modality: PSMA PET/CT | tracer: 18F | view: axial | PET matrix: 256×256
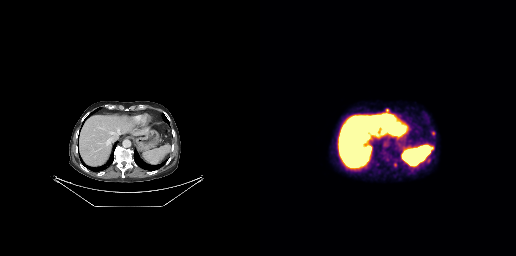
Coordinates are pixels of the whole 516×256 image, on the PET (right) panel. PSMA-avid tumor lesion bounding boxes (x1, y1, x2, y2): x1=385 y1=108 x2=390 y2=113; x1=432 y1=131 x2=434 y2=135. Small PSMA-avid focus (2 to 4 PET voxels across) near (center x, center y): (395, 164).